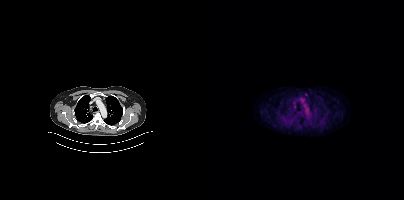
Findings: Negative for PSMA-avid disease on this slice.
Technique: Left: CT. Right: PSMA PET, same axial level, [18F]PSMA-1007 tracer. slice position z = -400 mm.